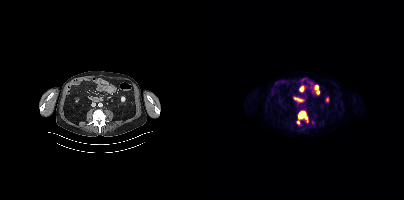
Left: CT. Right: PSMA PET, same axial level, 18F tracer.
Coordinates are pixels of the whole 404×200 image, on the PET (right) panel. PSMA-avid tumor lesion bounding boxes (partial; 1 more focus not listed):
| # | x0 | y0 | x1 | y1 |
|---|---|---|---|---|
| 1 | 298 | 111 | 307 | 119 |
Small PSMA-avid focus (2 to 4 PET voxels across) near (center x, center y): (298, 122).